Technique: Left: CT. Right: PSMA PET, same axial level, 18F tracer.
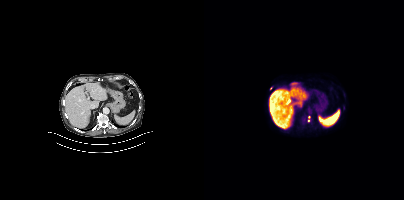
Findings: Only PSMA-avid lesion pieces thinner than 2 PET voxels on this slice (not listed).